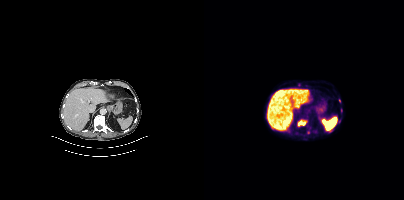
{"modality":"PSMA PET/CT","view":"axial","tracer":"18F","image_size":[404,200],"boxes_on":"pet_panel","coord_format":"x0,y0,x1,y1","lesion_bboxes":[[298,120,305,125]],"small_foci_centers":[[341,110]]}